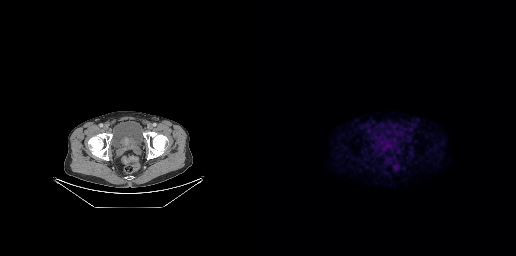
Paired axial CT (left) and PSMA PET (right), 18F tracer. Slice 55 of 263. Coordinates are pixels of the whole 516×256 image, on the PET (right) panel. (showing 1 of 3 foci) Small PSMA-avid focus (2 to 4 PET voxels across) near (center x, center y): (387, 145).